Two-panel axial: CT | PSMA PET, 68Ga-PSMA tracer. Acquired on Siemens Biograph mCT Flow 20. Slice 28 of 397.
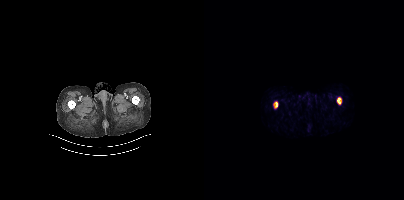
Negative for PSMA-avid disease on this slice.